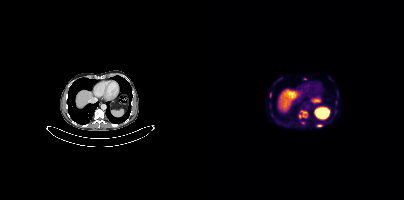
Coordinates are pixels of the whole 404×200 image, on the PET (right) panel. PSMA-avid tumor lesion bounding boxes (x1, y1, x2, y2): x1=299 y1=110 x2=307 y2=118 / x1=317 y1=124 x2=322 y2=126. Small PSMA-avid foci (2 to 4 PET voxels across) near (center x, center y): (303, 122) / (270, 95).